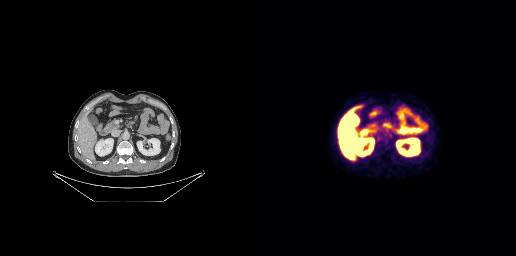
Two-panel axial: CT | PSMA PET, 18F tracer. Slice position z = -436 mm. Coordinates are pixels of the whole 516×256 image, on the PET (right) panel. PSMA-avid tumor lesion bounding box (x0,y0,x1,y1): [388,134,393,138].